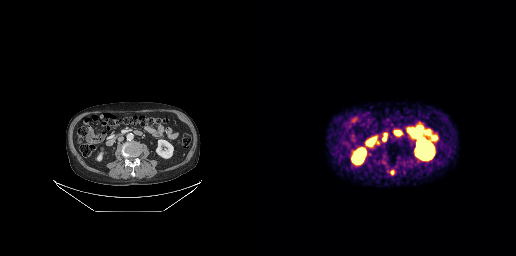
modality: PSMA PET/CT | tracer: 68Ga | view: axial | PET matrix: 256×256
Coordinates are pixels of the whole 516×256 image, on the PET (right) panel. PSMA-avid tumor lesion bounding boxes (x0,y0,x1,y1): [390,170,394,174], [375,141,379,144], [404,161,409,164]. Small PSMA-avid focus (2 to 4 PET voxels across) near (center x, center y): (397, 165).